- Two-panel axial: CT | PSMA PET, [68Ga]Ga-PSMA-11 tracer
- acquired on GE Discovery 690
- PET matrix 256×256, 2.7 mm in-plane voxel size
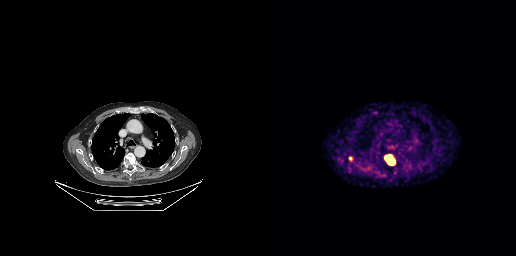
Findings: Coordinates are pixels of the whole 516×256 image, on the PET (right) panel. PSMA-avid tumor lesion bounding boxes (x0, y0)-(x1, y1): (385, 154)-(394, 164); (348, 156)-(352, 160). Small PSMA-avid focus (2 to 4 PET voxels across) near (center x, center y): (375, 112).